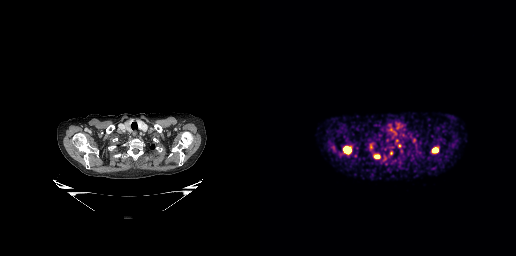
Paired axial CT (left) and PSMA PET (right), 68Ga tracer. Slice 223 of 263. PET matrix 256×256, 2.7 mm in-plane voxel size.
Coordinates are pixels of the whole 516×256 image, on the PET (right) panel. PSMA-avid tumor lesion bounding boxes (partial; 2 more foci not listed):
| # | x0 | y0 | x1 | y1 |
|---|---|---|---|---|
| 1 | 343 | 146 | 350 | 152 |
| 2 | 432 | 148 | 437 | 152 |
| 3 | 370 | 143 | 372 | 149 |
Small PSMA-avid foci (2 to 4 PET voxels across) near (center x, center y): (414, 139); (377, 156); (391, 153); (399, 145).